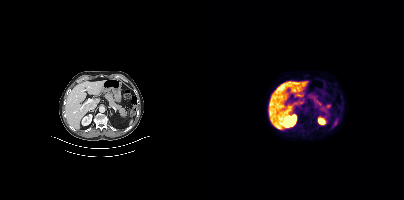
Technique: Two-panel axial: CT | PSMA PET, 68Ga-PSMA tracer. slice position z = -1293 mm. PET matrix 200×200, 4.1 mm in-plane voxel size.
Findings: This slice has no annotated PSMA-avid lesion.